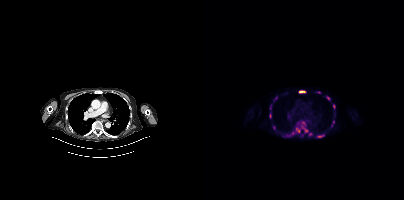
{"modality":"PSMA PET/CT","view":"axial","tracer":"[18F]PSMA-1007","image_size":[404,200],"boxes_on":"pet_panel","coord_format":"x0,y0,x1,y1","partial":true,"lesion_bboxes":[[302,126,312,136],[286,131,294,136],[299,90,305,93],[296,128,300,132],[269,113,271,118],[320,134,324,137],[274,96,277,100],[270,104,271,109]],"small_foci_centers":[[334,106],[327,97],[318,92],[274,127],[303,122],[333,122]]}